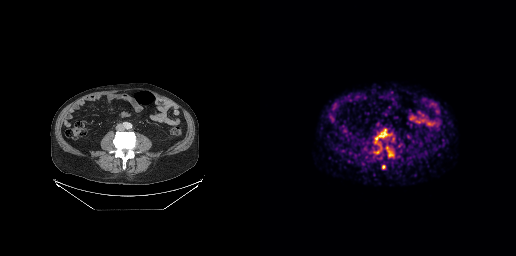
Coordinates are pixels of the whole 516×256 image, on the PET (right) panel. PSMA-avid tumor lesion bounding boxes (x0, y0)-(x1, y1): (375, 129)-(387, 142); (388, 150)-(393, 156). Small PSMA-avid foci (2 to 4 PET voxels across) near (center x, center y): (383, 166); (387, 147); (377, 151).